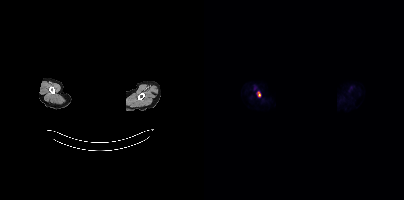
Technique: Left: CT. Right: PSMA PET, same axial level, 18F-PSMA tracer. slice position z = -860 mm.
Note: Face de-identified by blanking a block of the head.
Findings: Coordinates are pixels of the whole 404×200 image, on the PET (right) panel. PSMA-avid tumor lesion bounding box (x0, y0)-(x1, y1): (257, 91)-(260, 96).